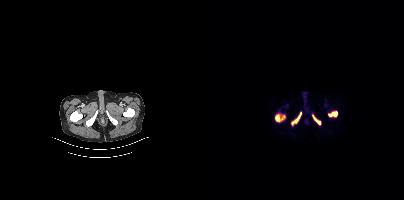
Coordinates are pixels of the whole 404×200 image, on the PET (right) panel. PSMA-avid tumor lesion bounding boxes (x0, y0)-(x1, y1): (291, 112)-(301, 125) / (275, 115)-(284, 121) / (328, 111)-(337, 116) / (312, 115)-(320, 124).